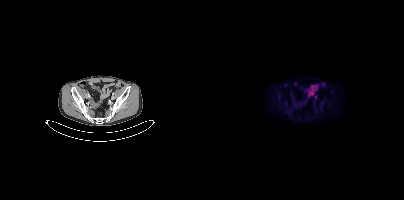
Coordinates are pixels of the whole 404×200 image, on the PET (right) panel. Small PSMA-avid focus (2 to 4 PET voxels across) near (center x, center y): (315, 96).